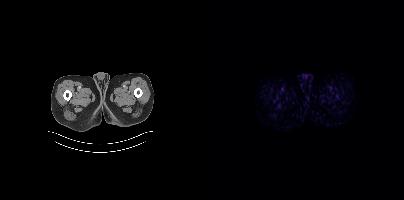
Findings: This slice has no annotated PSMA-avid lesion.
Technique: Paired axial CT (left) and PSMA PET (right), 18F tracer. slice position z = -970 mm. PET matrix 200×200, 4.1 mm in-plane voxel size.